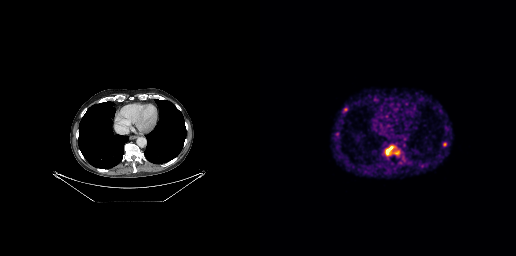
{"modality":"PSMA PET/CT","view":"axial","tracer":"68Ga-PSMA","image_size":[516,256],"boxes_on":"pet_panel","coord_format":"x0,y0,x1,y1","lesion_bboxes":[[343,107,347,112],[443,142,446,146],[386,149,389,153]],"small_foci_centers":[[392,148]]}